modality: PSMA PET/CT | tracer: 68Ga | view: axial | PET matrix: 168×168
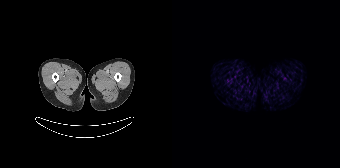
This slice has no annotated PSMA-avid lesion.